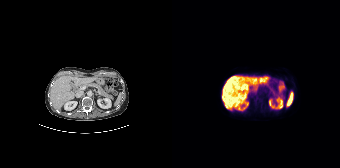
- Left: CT. Right: PSMA PET, same axial level, 18F tracer
- slice position z = -943 mm
- PET matrix 168×168, 4.1 mm in-plane voxel size
Findings: Negative for PSMA-avid disease on this slice.